modality: PSMA PET/CT | tracer: [68Ga]Ga-PSMA-11 | view: axial | PET matrix: 200×200
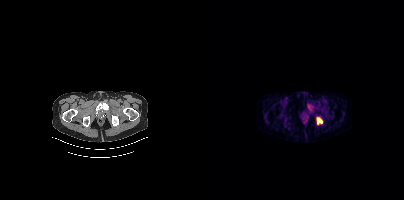
Coordinates are pixels of the whole 404×200 image, on the PET (right) panel. PSMA-avid tumor lesion bounding boxes (x0, y0)-(x1, y1): (316, 117)-(322, 124) | (308, 104)-(310, 108).